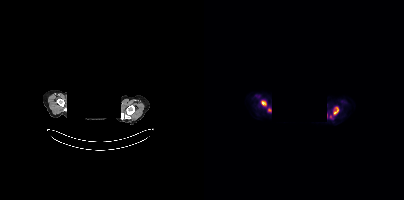
Coordinates are pixels of the whole 404×200 image, on the PET (right) panel. PSMA-avid tumor lesion bounding boxes (x0, y0)-(x1, y1): (333, 107)-(338, 114) / (261, 101)-(266, 105). Small PSMA-avid foci (2 to 4 PET voxels across) near (center x, center y): (269, 110) / (330, 116).
redaction: privacy mask over head | modality: PSMA PET/CT | tracer: 18F | view: axial